Technique: Left: CT. Right: PSMA PET, same axial level, 18F-PSMA tracer. slice 124 of 431. PET matrix 200×200, 4.1 mm in-plane voxel size.
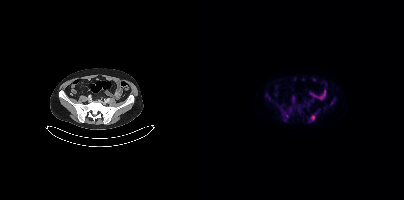
Findings: Coordinates are pixels of the whole 404×200 image, on the PET (right) panel. PSMA-avid tumor lesion bounding boxes (x0,y0,x1,y1): [310,115,314,120], [284,113,288,118]. Small PSMA-avid focus (2 to 4 PET voxels across) near (center x, center y): (332, 102).